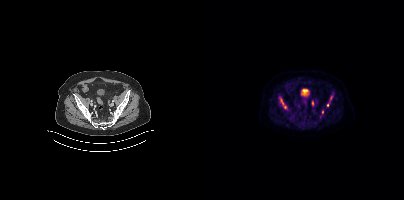
{"modality":"PSMA PET/CT","view":"axial","tracer":"18F","image_size":[404,200],"boxes_on":"pet_panel","coord_format":"x0,y0,x1,y1","lesion_bboxes":[[280,98,286,108],[329,93,333,100],[311,101,314,105]],"small_foci_centers":[[322,111],[327,105]]}